Two-panel axial: CT | PSMA PET, 18F-PSMA tracer. Acquired on GE Discovery 690. PET matrix 256×256, 2.7 mm in-plane voxel size.
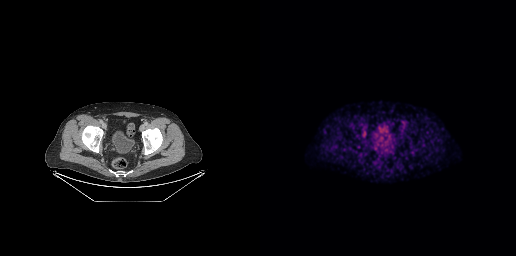
This slice has no annotated PSMA-avid lesion.